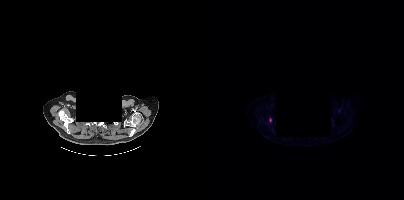
- de-identified by setting a box covering the face to black before release
- Left: CT. Right: PSMA PET, same axial level, 18F-PSMA tracer
- acquired on Siemens Biograph mCT Flow 20
Findings: Coordinates are pixels of the whole 404×200 image, on the PET (right) panel. Small PSMA-avid focus (2 to 4 PET voxels across) near (center x, center y): (270, 120).